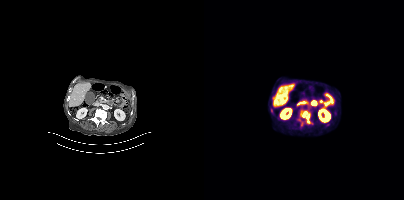
Paired axial CT (left) and PSMA PET (right), 18F-PSMA tracer. PET matrix 200×200, 4.1 mm in-plane voxel size. Coordinates are pixels of the whole 404×200 image, on the PET (right) panel. PSMA-avid tumor lesion bounding box (x0, y0)-(x1, y1): (297, 112)-(310, 127).